Two-panel axial: CT | PSMA PET, [18F]PSMA-1007 tracer. Slice 136 of 299.
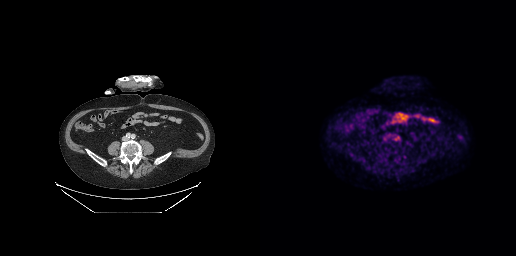
Coordinates are pixels of the whole 516×256 image, on the PET (right) panel. PSMA-avid tumor lesion bounding boxes:
| # | x0 | y0 | x1 | y1 |
|---|---|---|---|---|
| 1 | 395 | 136 | 399 | 140 |